Paired axial CT (left) and PSMA PET (right), 18F tracer. Acquired on Siemens Biograph mCT Flow 20.
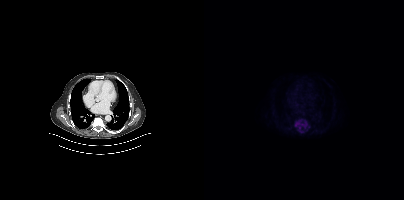
Coordinates are pixels of the whole 404×200 image, on the PET (right) panel. PSMA-avid tumor lesion bounding boxes (x0,y0,x1,y1): [295,119,303,127], [304,125,309,131].